Technique: Paired axial CT (left) and PSMA PET (right), 18F-PSMA tracer. PET matrix 200×200, 4.1 mm in-plane voxel size.
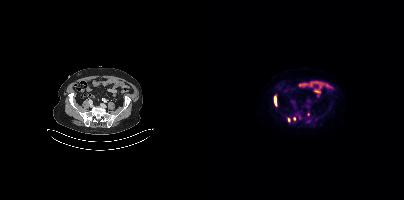
Findings: Coordinates are pixels of the whole 404×200 image, on the PET (right) panel. PSMA-avid tumor lesion bounding boxes (x0, y0)-(x1, y1): (274, 95)-(277, 106) / (287, 118)-(290, 122). Small PSMA-avid foci (2 to 4 PET voxels across) near (center x, center y): (294, 118) / (308, 114).